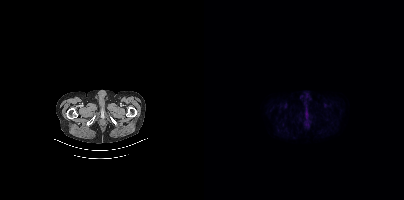
Paired axial CT (left) and PSMA PET (right), 18F-PSMA tracer. Slice position z = -886 mm. PET matrix 200×200, 4.1 mm in-plane voxel size. No PSMA-avid tumor lesions on this slice.